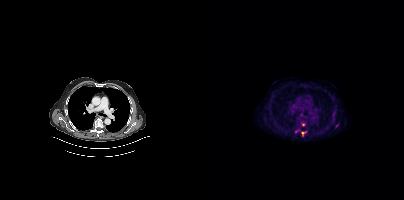
modality: PSMA PET/CT | tracer: [18F]PSMA-1007 | view: axial | PET matrix: 200×200
Coordinates are pixels of the whole 404×200 image, on the PET (right) panel. (showing 2 of 3 foci) Small PSMA-avid foci (2 to 4 PET voxels across) near (center x, center y): (302, 133); (303, 124).